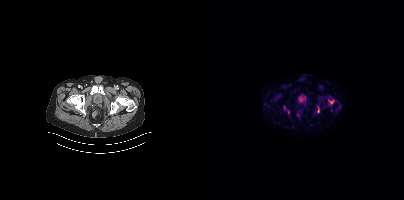
Only PSMA-avid lesion pieces thinner than 2 PET voxels on this slice (not listed).